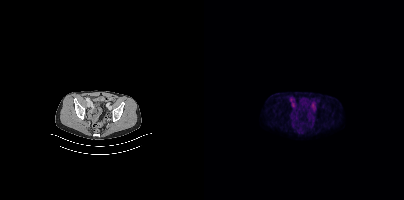
No PSMA-avid tumor lesions on this slice.